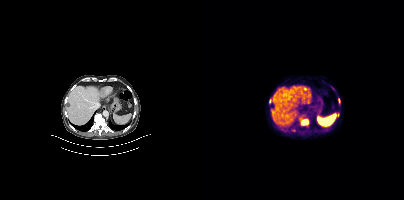
Technique: Left: CT. Right: PSMA PET, same axial level, [18F]PSMA-1007 tracer. acquired on Siemens Biograph mCT Flow 20. slice 237 of 405. PET matrix 200×200, 4.1 mm in-plane voxel size.
Findings: Coordinates are pixels of the whole 404×200 image, on the PET (right) panel. (showing 3 of 4 foci) PSMA-avid tumor lesion bounding box (x1, y1, x2, y2): x1=300 y1=119 x2=308 y2=125. Small PSMA-avid foci (2 to 4 PET voxels across) near (center x, center y): (270, 100); (337, 115).